- Two-panel axial: CT | PSMA PET, [68Ga]Ga-PSMA-11 tracer
- slice position z = -1571 mm
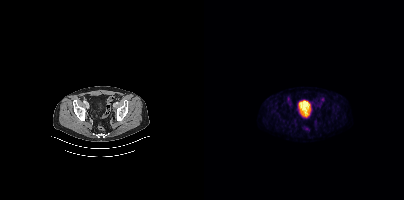
Findings: Coordinates are pixels of the whole 404×200 image, on the PET (right) panel. Small PSMA-avid focus (2 to 4 PET voxels across) near (center x, center y): (322, 99).